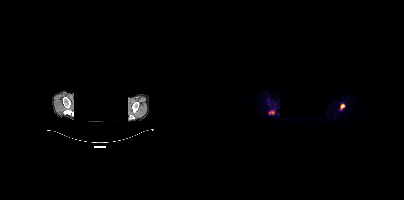
Coordinates are pixels of the whole 404×200 image, on the PET (right) panel. PSMA-avid tumor lesion bounding boxes:
| # | x0 | y0 | x1 | y1 |
|---|---|---|---|---|
| 1 | 269 | 110 | 274 | 114 |
| 2 | 340 | 104 | 344 | 109 |
Left: CT. Right: PSMA PET, same axial level, 18F-PSMA tracer. Slice 323 of 375. PET matrix 200×200, 4.1 mm in-plane voxel size. Privacy masking over the head, with the pixels inside a rectangle set to black.